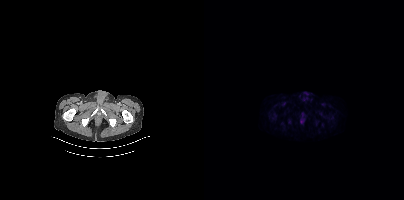
Findings: Negative for PSMA-avid disease on this slice.
Technique: Two-panel axial: CT | PSMA PET, 18F tracer. acquired on Siemens Biograph mCT Flow 20. slice position z = -1598 mm. PET matrix 200×200, 4.1 mm in-plane voxel size.